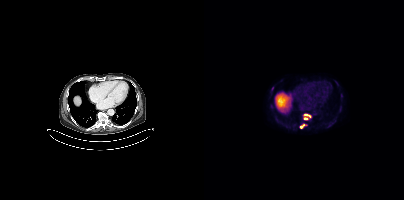
{"modality":"PSMA PET/CT","view":"axial","tracer":"[18F]PSMA-1007","image_size":[404,200],"boxes_on":"pet_panel","coord_format":"x0,y0,x1,y1","lesion_bboxes":[[300,123,307,128],[303,114,310,119]]}